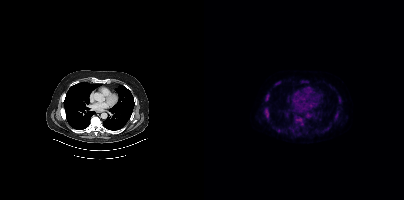
Coordinates are pixels of the whole 404×200 image, on the PET (right) panel. PSMA-avid tumor lesion bounding boxes (x0, y0)-(x1, y1): (294, 115)-(303, 124) / (264, 107)-(269, 120) / (265, 94)-(269, 101) / (302, 80)-(306, 83) / (335, 111)-(339, 117). Small PSMA-avid foci (2 to 4 PET voxels across) near (center x, center y): (339, 101) / (278, 130) / (277, 84) / (328, 128) / (273, 126).